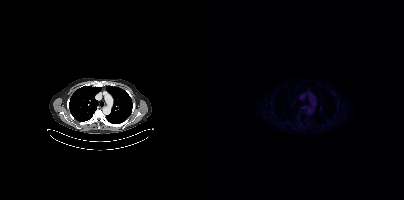
No tumor lesions annotated on this slice.